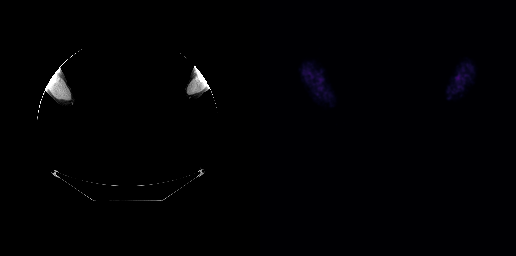
No tumor lesions annotated on this slice. Two-panel axial: CT | PSMA PET, 18F tracer. Head region blanked for anonymization (face removed).